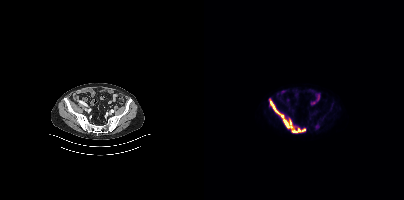
Technique: Two-panel axial: CT | PSMA PET, [18F]PSMA-1007 tracer. PET matrix 200×200, 4.1 mm in-plane voxel size.
Findings: Coordinates are pixels of the whole 404×200 image, on the PET (right) panel. PSMA-avid tumor lesion bounding boxes (x0,y0,x1,y1): [270,101,292,128] [292,128,305,132].